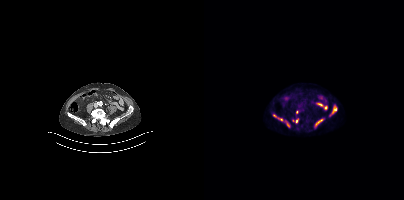
modality: PSMA PET/CT | tracer: 18F-PSMA | view: axial
Coordinates are pixels of the whole 404×200 image, on the PET (right) panel. PSMA-avid tumor lesion bounding boxes (x0,y0,x1,y1): [330,105,336,116]; [315,119,323,126]; [292,118,298,123]; [278,118,282,120]; [287,123,289,127]. Small PSMA-avid foci (2 to 4 PET voxels across) near (center x, center y): (297, 111); (274, 115).